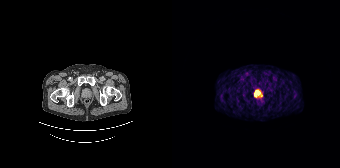
modality: PSMA PET/CT | tracer: 68Ga | view: axial
Coordinates are pixels of the whole 340×168 image, on the PET (right) panel. PSMA-avid tumor lesion bounding box (x1, y1, x2, y2): x1=254 y1=90 x2=262 y2=97.